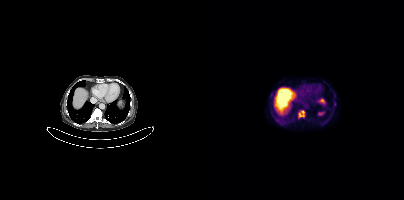
Coordinates are pixels of the whole 404×200 image, on the PET (right) panel. PSMA-avid tumor lesion bounding boxes:
| # | x0 | y0 | x1 | y1 |
|---|---|---|---|---|
| 1 | 298 | 110 | 304 | 118 |
Left: CT. Right: PSMA PET, same axial level, 18F tracer. Acquired on Siemens Biograph mCT Flow 20. Slice 229 of 391.